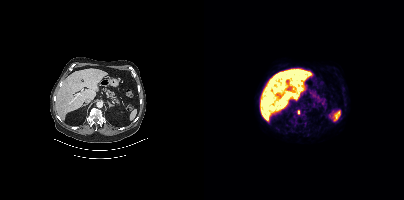
{"image_size":[404,200],"boxes_on":"pet_panel","coord_format":"x0,y0,x1,y1","lesion_bboxes":[[297,110,300,114]],"modality":"PSMA PET/CT","view":"axial","tracer":"18F"}